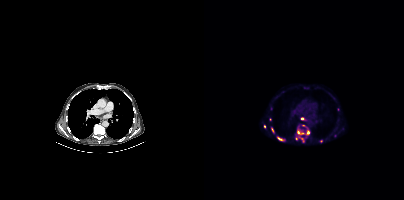
Technique: Paired axial CT (left) and PSMA PET (right), 18F-PSMA tracer.
Findings: Coordinates are pixels of the whole 404×200 image, on the PET (right) panel. (showing 10 of 12 foci) PSMA-avid tumor lesion bounding boxes (x0, y0)-(x1, y1): (307, 130)-(309, 134); (278, 137)-(282, 140); (272, 128)-(273, 132). Small PSMA-avid foci (2 to 4 PET voxels across) near (center x, center y): (299, 132); (302, 118); (302, 131); (303, 140); (264, 126); (296, 138); (270, 119).